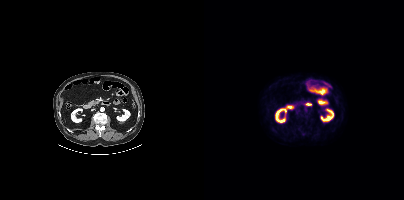
Negative for PSMA-avid disease on this slice. Two-panel axial: CT | PSMA PET, [18F]PSMA-1007 tracer.